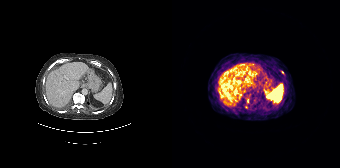
Coordinates are pixels of the whole 340×168 image, on the PET (right) panel. (showing 1 of 3 foci) Small PSMA-avid focus (2 to 4 PET voxels across) near (center x, center y): (282, 72).